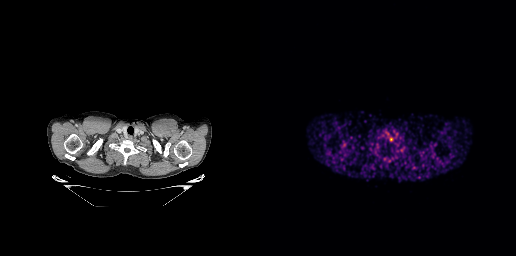
Findings: No PSMA-avid tumor lesions on this slice.
- Two-panel axial: CT | PSMA PET, 68Ga-PSMA tracer
- acquired on GE Discovery 690